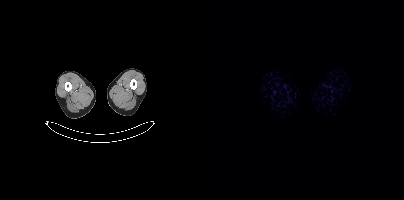
- Two-panel axial: CT | PSMA PET, 18F tracer
- slice 2 of 448
Findings: No tumor lesions annotated on this slice.